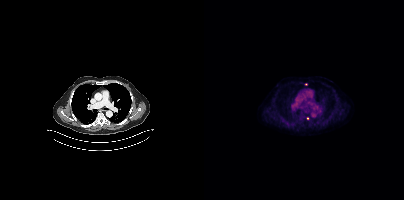
Only PSMA-avid lesion pieces thinner than 2 PET voxels on this slice (not listed).